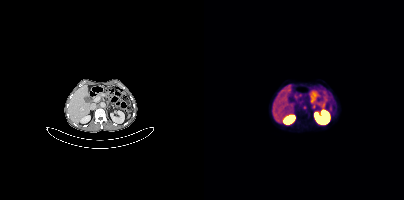
Coordinates are pixels of the whole 404×200 image, on the PET (right) panel. Small PSMA-avid focus (2 to 4 PET voxels across) near (center x, center y): (304, 107). Two-panel axial: CT | PSMA PET, 68Ga-PSMA tracer. PET matrix 200×200, 4.1 mm in-plane voxel size.